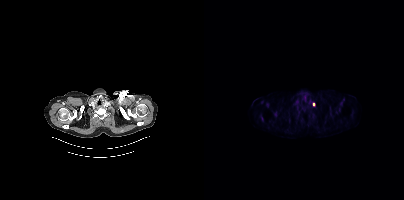
Coordinates are pixels of the whole 404×200 image, on the PET (right) panel. Small PSMA-avid focus (2 to 4 PET voxels across) near (center x, center y): (313, 104). Left: CT. Right: PSMA PET, same axial level, 18F-PSMA tracer.